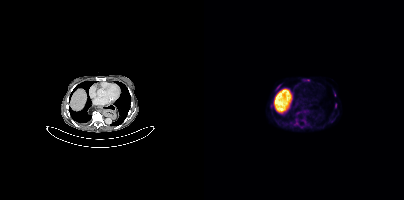
{"modality":"PSMA PET/CT","view":"axial","tracer":"[18F]PSMA-1007","image_size":[404,200],"boxes_on":"pet_panel","coord_format":"x0,y0,x1,y1","partial":true,"lesion_bboxes":[],"small_foci_centers":[[296,123]]}